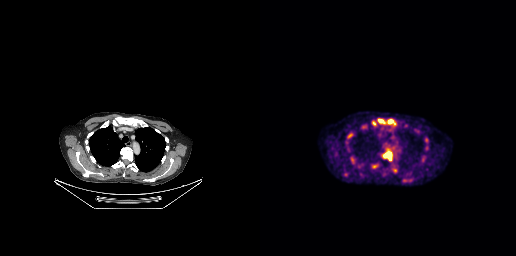
Coordinates are pixels of the whole 516×256 image, on the PET (right) panel. PSMA-avid tumor lesion bounding boxes (x0,y0,x1,y1): [383,150,392,160]; [371,163,378,168]; [388,119,395,124]; [378,119,385,123]; [392,168,397,172]. Small PSMA-avid focus (2 to 4 PET voxels across) near (center x, center y): (374, 123).